Left: CT. Right: PSMA PET, same axial level, 68Ga-PSMA tracer. PET matrix 256×256, 2.7 mm in-plane voxel size.
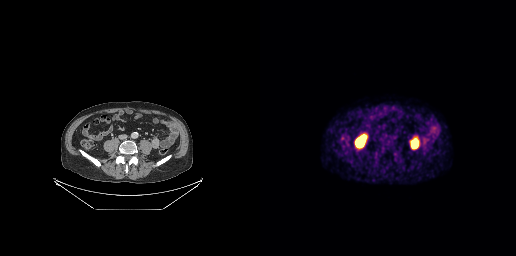
This slice has no annotated PSMA-avid lesion.